modality: PSMA PET/CT | tracer: 18F-PSMA | view: axial | PET matrix: 200×200
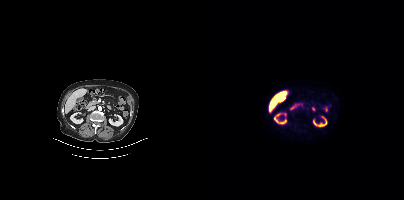
No tumor lesions annotated on this slice.